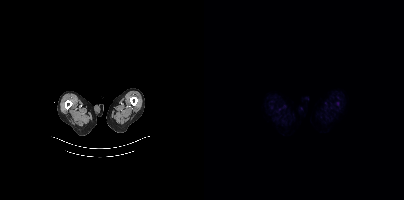
This slice has no annotated PSMA-avid lesion.